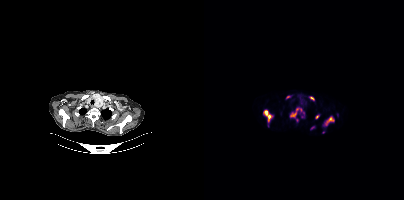
{"image_size":[404,200],"boxes_on":"pet_panel","coord_format":"x0,y0,x1,y1","partial":true,"lesion_bboxes":[[263,109,273,123],[290,108,302,117],[325,116,334,125],[310,97,314,100],[286,96,290,98]],"small_foci_centers":[[316,116],[296,120],[312,127],[303,112]],"modality":"PSMA PET/CT","view":"axial","tracer":"18F"}